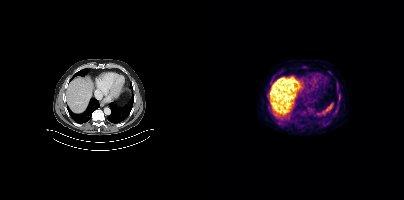
Paired axial CT (left) and PSMA PET (right), 18F-PSMA tracer. Acquired on Siemens Biograph mCT Flow 20. PET matrix 200×200, 4.1 mm in-plane voxel size.
Coordinates are pixels of the whole 404×200 image, on the PET (right) panel. PSMA-avid tumor lesion bounding boxes:
| # | x0 | y0 | x1 | y1 |
|---|---|---|---|---|
| 1 | 339 | 94 | 340 | 99 |
Small PSMA-avid foci (2 to 4 PET voxels across) near (center x, center y): (304, 66); (329, 72).